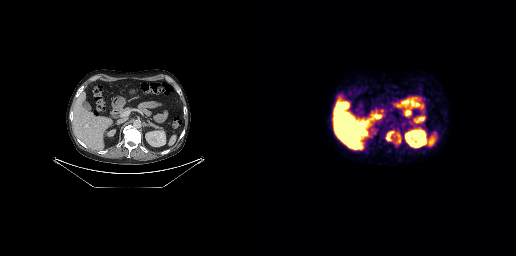
Findings: Coordinates are pixels of the whole 516×256 image, on the PET (right) panel. PSMA-avid tumor lesion bounding boxes (x0, y0)-(x1, y1): (386, 131)-(394, 141); (394, 133)-(400, 143).
Technique: Two-panel axial: CT | PSMA PET, 18F-PSMA tracer. acquired on GE Discovery 690. PET matrix 256×256, 2.7 mm in-plane voxel size.